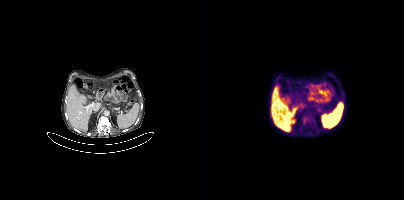
Coordinates are pixels of the whole 404×200 image, on the PET (right) panel. (showing 1 of 2 foci) PSMA-avid tumor lesion bounding box (x0,y0,x1,y1): [302,116,312,124].